modality: PSMA PET/CT | tracer: [18F]PSMA-1007 | view: axial | PET matrix: 200×200
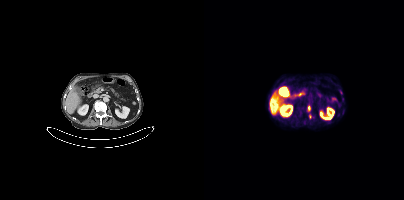
Coordinates are pixels of the whole 404×200 image, on the PET (right) panel. (showing 1 of 3 foci) PSMA-avid tumor lesion bounding box (x0,y0,x1,y1): [308,106,310,110].